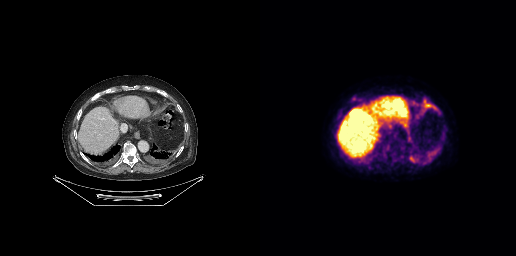
Coordinates are pixels of the whole 516×256 image, on the PET (right) panel. PSMA-avid tumor lesion bounding boxes (x0, y0)-(x1, y1): (427, 145)-(441, 159) / (421, 99)-(437, 113) / (409, 155)-(417, 162) / (405, 129)-(410, 135) / (352, 96)-(357, 101) / (408, 137)-(412, 141) / (413, 100)-(417, 105). Small PSMA-avid foci (2 to 4 PET voxels across) near (center x, center y): (417, 120) / (402, 156). Paired axial CT (left) and PSMA PET (right), 18F-PSMA tracer. Acquired on GE Discovery 690.